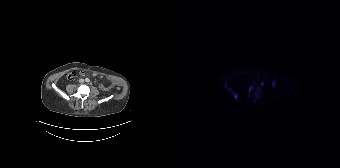
Left: CT. Right: PSMA PET, same axial level, [18F]PSMA-1007 tracer. Coordinates are pixels of the whole 340×168 image, on the PET (right) panel. PSMA-avid tumor lesion bounding box (x0, y0)-(x1, y1): (249, 86)-(252, 92). Small PSMA-avid foci (2 to 4 PET voxels across) near (center x, center y): (235, 96); (258, 88); (261, 83).